Paired axial CT (left) and PSMA PET (right), 18F-PSMA tracer. PET matrix 200×200, 4.1 mm in-plane voxel size.
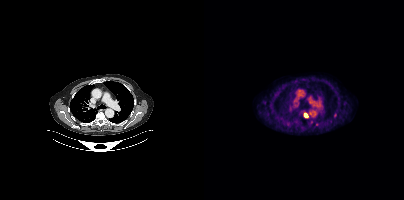
Coordinates are pixels of the whole 404×200 image, on the PET (right) panel. PSMA-avid tumor lesion bounding box (x0,y0,x1,y1): [304,113,308,117]. Small PSMA-avid focus (2 to 4 PET voxels across) near (center x, center y): (335, 115).